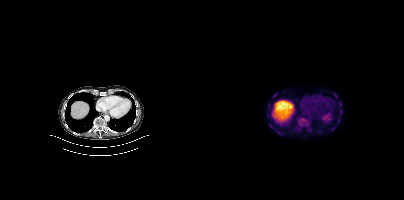
{"modality":"PSMA PET/CT","view":"axial","tracer":"18F","image_size":[404,200],"boxes_on":"pet_panel","coord_format":"x0,y0,x1,y1","lesion_bboxes":[[339,101,341,107],[268,103,270,108],[340,110,342,114]],"small_foci_centers":[[273,96],[271,127],[276,93]]}